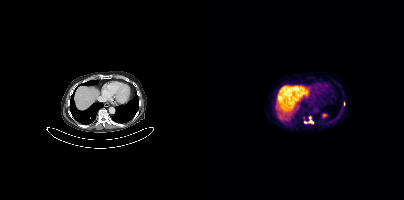
Coordinates are pixels of the whole 404×200 image, on the PET (right) panel. (showing 2 of 3 foci) PSMA-avid tumor lesion bounding boxes (x0, y0)-(x1, y1): (304, 116)-(313, 123) / (302, 115)-(305, 119).
modality: PSMA PET/CT | tracer: 18F | view: axial